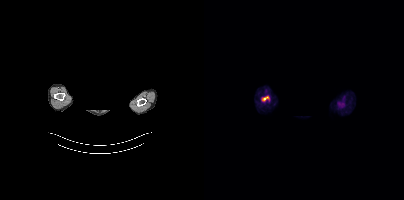
Facial anatomy redacted by setting a rectangular region of the head to black. Left: CT. Right: PSMA PET, same axial level, 18F-PSMA tracer. Acquired on Siemens Biograph mCT Flow 20. Slice position z = -948 mm. No tumor lesions annotated on this slice.